Paired axial CT (left) and PSMA PET (right), 18F-PSMA tracer. Acquired on Siemens Biograph mCT Flow 20. PET matrix 200×200, 4.1 mm in-plane voxel size.
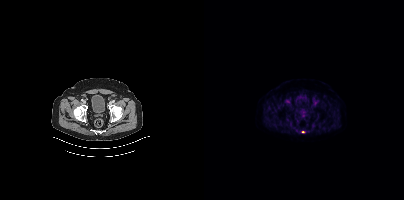
Coordinates are pixels of the whole 404×200 image, on the PET (right) panel. PSMA-avid tumor lesion bounding boxes:
| # | x0 | y0 | x1 | y1 |
|---|---|---|---|---|
| 1 | 301 | 131 | 305 | 133 |